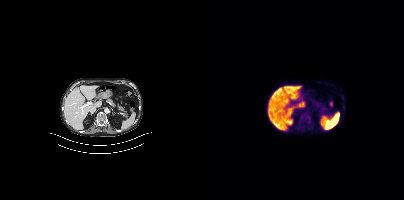
Findings: Coordinates are pixels of the whole 404×200 image, on the PET (right) panel. PSMA-avid tumor lesion bounding box (x0, y0)-(x1, y1): (305, 116)-(311, 122).
- Two-panel axial: CT | PSMA PET, 18F-PSMA tracer
- slice 202 of 401
- PET matrix 200×200, 4.1 mm in-plane voxel size